Left: CT. Right: PSMA PET, same axial level, 18F tracer. Slice position z = -700 mm. PET matrix 200×200, 4.1 mm in-plane voxel size.
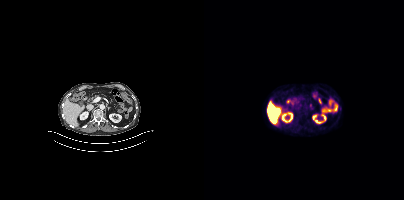
No PSMA-avid tumor lesions on this slice.